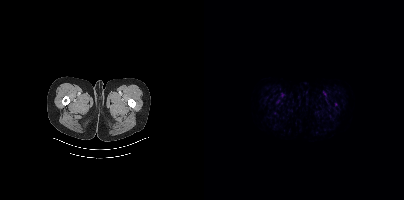
{"modality":"PSMA PET/CT","view":"axial","tracer":"18F-PSMA","image_size":[404,200],"boxes_on":"pet_panel","coord_format":"x0,y0,x1,y1","partial":true,"lesion_bboxes":[]}